Left: CT. Right: PSMA PET, same axial level, [18F]PSMA-1007 tracer. PET matrix 200×200, 4.1 mm in-plane voxel size.
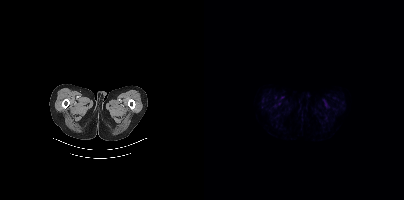
No tumor lesions annotated on this slice.